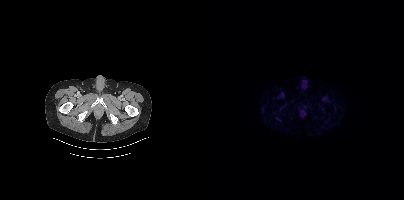
{"image_size":[404,200],"boxes_on":"pet_panel","coord_format":"x0,y0,x1,y1","psma_avid_lesions":false,"modality":"PSMA PET/CT","view":"axial","tracer":"[18F]PSMA-1007"}